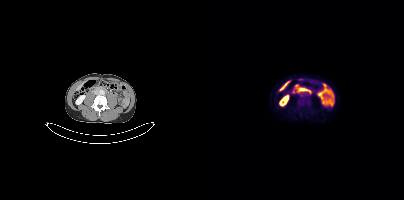
Coordinates are pixels of the whole 404×200 image, on the PET (right) panel. PSMA-avid tumor lesion bounding box (x0, y0)-(x1, y1): (298, 100)-(302, 103). Two-panel axial: CT | PSMA PET, [18F]PSMA-1007 tracer. Acquired on Siemens Biograph mCT Flow 20.